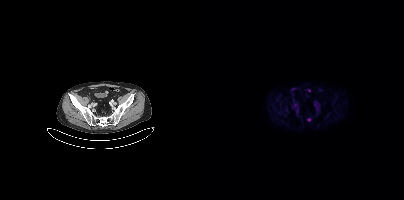
Paired axial CT (left) and PSMA PET (right), 18F-PSMA tracer. Acquired on Siemens Biograph mCT Flow 20. PET matrix 200×200, 4.1 mm in-plane voxel size. Coordinates are pixels of the whole 404×200 image, on the PET (right) panel. Small PSMA-avid focus (2 to 4 PET voxels across) near (center x, center y): (308, 119).